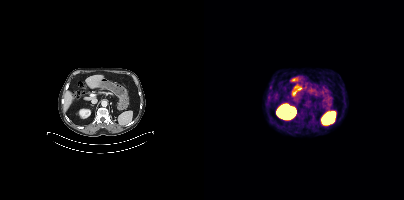
- Two-panel axial: CT | PSMA PET, 68Ga tracer
- PET matrix 200×200, 4.1 mm in-plane voxel size
Findings: Negative for PSMA-avid disease on this slice.